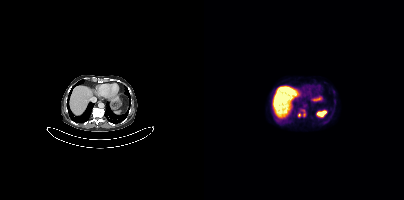
Coordinates are pixels of the whole 404×200 image, on the PET (right) panel. PSMA-avid tumor lesion bounding boxes (x1, y1, x2, y2): x1=302 y1=109 x2=305 y2=116; x1=298 y1=113 x2=301 y2=117.